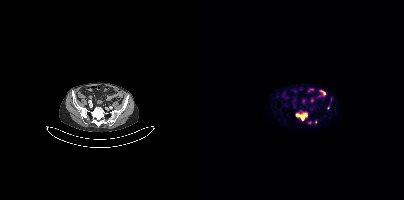
Coordinates are pixels of the whole 404×200 image, on the PET (right) panel. (showing 2 of 3 foci) PSMA-avid tumor lesion bounding box (x1, y1, x2, y2): x1=296 y1=113 x2=307 y2=121. Small PSMA-avid focus (2 to 4 PET voxels across) near (center x, center y): (328, 107).
modality: PSMA PET/CT | tracer: [18F]PSMA-1007 | view: axial